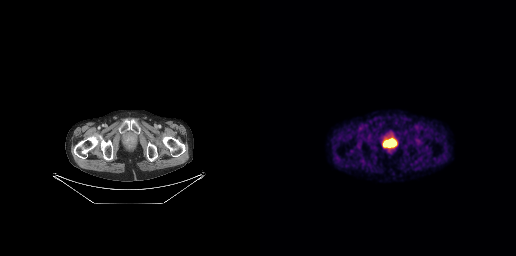
Technique: Left: CT. Right: PSMA PET, same axial level, [18F]PSMA-1007 tracer. acquired on GE Discovery 690.
Findings: Coordinates are pixels of the whole 516×256 image, on the PET (right) panel. PSMA-avid tumor lesion bounding box (x0, y0)-(x1, y1): (383, 139)-(396, 146).